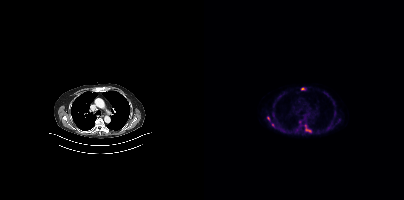
Coordinates are pixels of the whole 404×200 image, on the PET (right) panel. PSMA-avid tumor lesion bounding boxes (x0,y0,x1,y1): [304,124,311,132], [326,126,329,130]. Small PSMA-avid foci (2 to 4 PET voxels across) near (center x, center y): (268, 118), (303, 89), (272, 125), (299, 121).